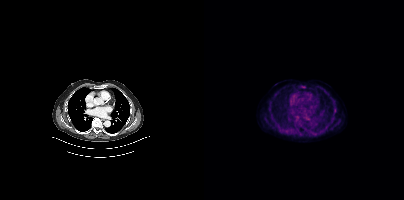
This slice has no annotated PSMA-avid lesion.